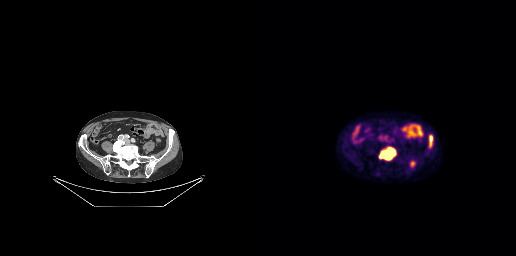
{"modality":"PSMA PET/CT","view":"axial","tracer":"18F-PSMA","image_size":[516,256],"boxes_on":"pet_panel","coord_format":"x0,y0,x1,y1","lesion_bboxes":[[380,148,395,159],[429,135,433,147],[410,161,415,166]]}